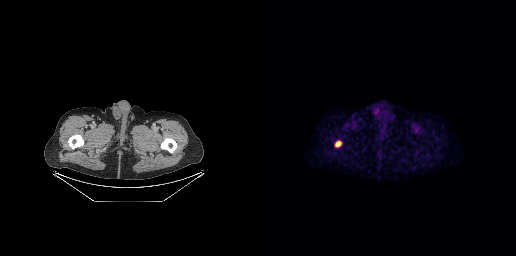
modality: PSMA PET/CT | tracer: 18F-PSMA | view: axial
Coordinates are pixels of the whole 516×256 image, on the PET (right) panel. PSMA-avid tumor lesion bounding box (x1, y1, x2, y2): x1=335 y1=141 x2=341 y2=146.